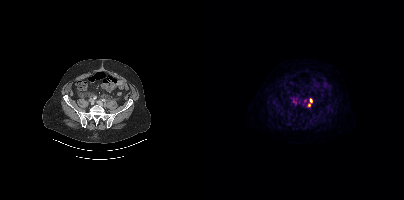
{"modality":"PSMA PET/CT","view":"axial","tracer":"18F-PSMA","image_size":[404,200],"boxes_on":"pet_panel","coord_format":"x0,y0,x1,y1","partial":true,"lesion_bboxes":[],"small_foci_centers":[[311,100],[309,105],[293,101]]}